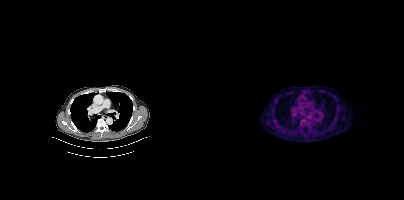
Paired axial CT (left) and PSMA PET (right), 18F-PSMA tracer. Slice position z = -50 mm.
Coordinates are pixels of the whole 404×200 image, on the PET (right) panel. PSMA-avid tumor lesion bounding boxes:
| # | x0 | y0 | x1 | y1 |
|---|---|---|---|---|
| 1 | 301 | 118 | 304 | 122 |